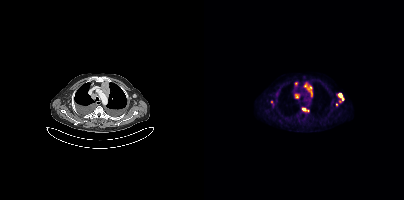
Coordinates are pixels of the whole 404×200 image, on the PET (right) panel. PSMA-avid tumor lesion bounding boxes:
| # | x0 | y0 | x1 | y1 |
|---|---|---|---|---|
| 1 | 304 | 83 | 312 | 96 |
| 2 | 336 | 93 | 344 | 102 |
| 3 | 302 | 107 | 309 | 111 |
| 4 | 295 | 94 | 298 | 98 |
| 5 | 270 | 100 | 273 | 104 |
Small PSMA-avid foci (2 to 4 PET voxels across) near (center x, center y): (296, 83); (336, 104).
Left: CT. Right: PSMA PET, same axial level, 18F-PSMA tracer. Acquired on Siemens Biograph mCT Flow 20. Slice 292 of 381. PET matrix 200×200, 4.1 mm in-plane voxel size.